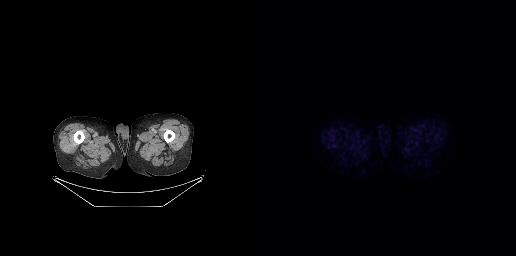
{"modality":"PSMA PET/CT","view":"axial","tracer":"[18F]PSMA-1007","image_size":[516,256],"boxes_on":"pet_panel","coord_format":"x0,y0,x1,y1","psma_avid_lesions":false}